Left: CT. Right: PSMA PET, same axial level, [18F]PSMA-1007 tracer.
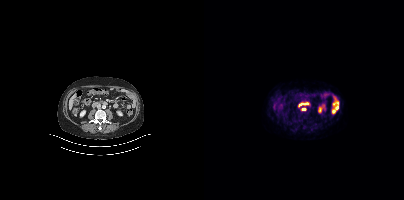
Coordinates are pixels of the whole 404×200 image, on the PET (right) panel. PSMA-avid tumor lesion bounding box (x1, y1, x2, y2): x1=301 y1=107 x2=306 y2=110.